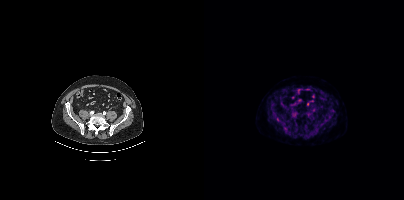
Findings: No PSMA-avid tumor lesions on this slice.
- Paired axial CT (left) and PSMA PET (right), [18F]PSMA-1007 tracer
- slice position z = -312 mm
- PET matrix 200×200, 4.1 mm in-plane voxel size